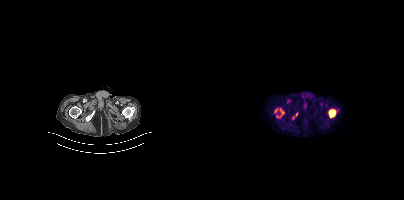
Coordinates are pixels of the whole 404×200 image, on the PET (right) panel. PSMA-avid tumor lesion bounding boxes (partial; 1 more focus not listed):
| # | x0 | y0 | x1 | y1 |
|---|---|---|---|---|
| 1 | 292 | 113 | 297 | 119 |
| 2 | 280 | 108 | 283 | 116 |
Small PSMA-avid focus (2 to 4 PET voxels across) near (center x, center y): (276, 110).
Paired axial CT (left) and PSMA PET (right), [18F]PSMA-1007 tracer. Slice 24 of 367. PET matrix 200×200, 4.1 mm in-plane voxel size.